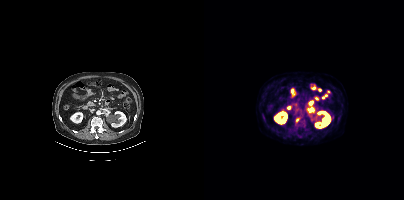
Technique: Left: CT. Right: PSMA PET, same axial level, 18F-PSMA tracer. acquired on Siemens Biograph mCT Flow 20. slice 212 of 448.
Findings: Coordinates are pixels of the whole 404×200 image, on the PET (right) panel. Small PSMA-avid focus (2 to 4 PET voxels across) near (center x, center y): (297, 119).